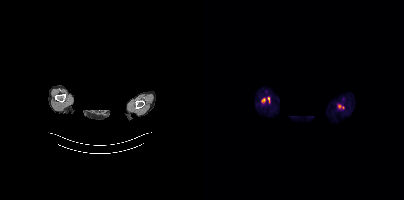
{"modality":"PSMA PET/CT","view":"axial","tracer":"18F","image_size":[404,200],"boxes_on":"pet_panel","coord_format":"x0,y0,x1,y1","de-identification":"privacy mask over head","psma_avid_lesions":false}